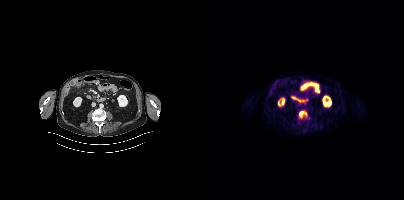
Coordinates are pixels of the whole 404×200 image, on the PET (right) panel. PSMA-avid tumor lesion bounding box (x0, y0)-(x1, y1): (299, 111)-(303, 116). Small PSMA-avid focus (2 to 4 PET voxels across) near (center x, center y): (305, 113).